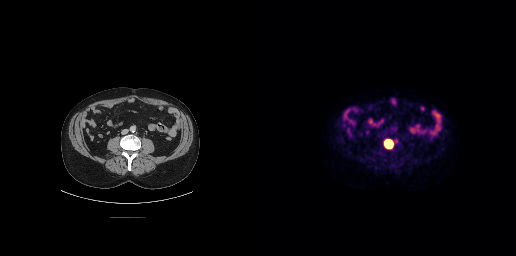
Coordinates are pixels of the whole 516×256 image, on the PET (right) panel. (showing 1 of 2 foci) PSMA-avid tumor lesion bounding box (x0,y0,x1,y1): [383,139,393,149].
modality: PSMA PET/CT | tracer: 18F-PSMA | view: axial